modality: PSMA PET/CT | tracer: 18F | view: axial
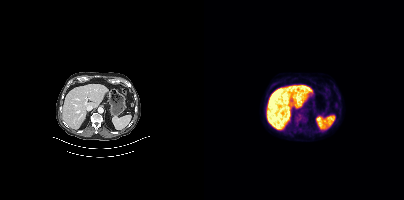
Coordinates are pixels of the whole 404×200 image, on the PET (right) panel. Small PSMA-avid focus (2 to 4 PET voxels across) near (center x, center y): (296, 121).